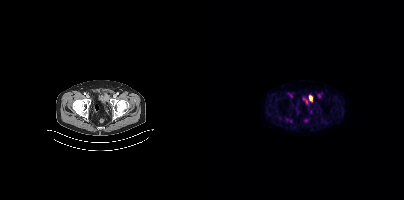
Findings: Coordinates are pixels of the whole 404×200 image, on the PET (right) panel. PSMA-avid tumor lesion bounding box (x1, y1, x2, y2): x1=285 y1=118 x2=292 y2=122.
- Two-panel axial: CT | PSMA PET, 18F tracer
- slice 58 of 393
- PET matrix 200×200, 4.1 mm in-plane voxel size